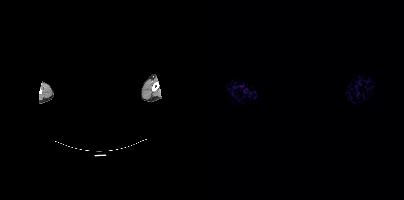
de-identification: head region blacked out before release | modality: PSMA PET/CT | tracer: 18F | view: axial | PET matrix: 200×200
No tumor lesions annotated on this slice.